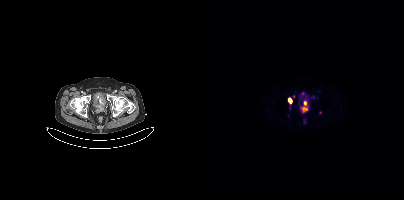
{"modality":"PSMA PET/CT","view":"axial","tracer":"68Ga","image_size":[404,200],"boxes_on":"pet_panel","coord_format":"x0,y0,x1,y1","partial":true,"lesion_bboxes":[[301,101,307,112],[288,98,291,103]],"small_foci_centers":[[293,96],[305,97]]}